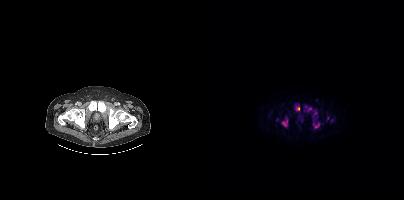
Technique: Paired axial CT (left) and PSMA PET (right), 18F tracer. acquired on Siemens Biograph mCT Flow 20. slice position z = -1016 mm. PET matrix 200×200, 4.1 mm in-plane voxel size.
Findings: Coordinates are pixels of the whole 404×200 image, on the PET (right) panel. (showing 6 of 9 foci) PSMA-avid tumor lesion bounding boxes (x0, y0)-(x1, y1): (282, 120)-(287, 126) / (295, 104)-(299, 110) / (315, 123)-(319, 128). Small PSMA-avid foci (2 to 4 PET voxels across) near (center x, center y): (309, 108) / (313, 118) / (316, 111).